Technique: Left: CT. Right: PSMA PET, same axial level, [68Ga]Ga-PSMA-11 tracer. slice 421 of 452. PET matrix 200×200, 4.1 mm in-plane voxel size.
Note: A rectangular block over the head has been blanked out for de-identification.
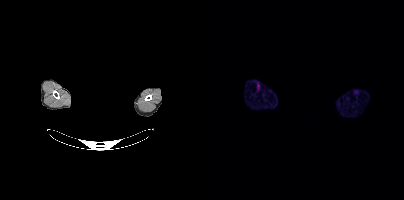
Findings: No PSMA-avid tumor lesions on this slice.